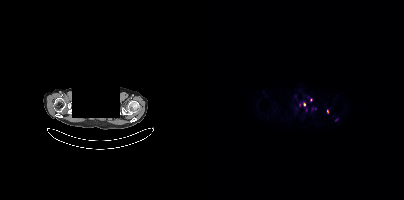
{"modality":"PSMA PET/CT","view":"axial","tracer":"68Ga","image_size":[404,200],"boxes_on":"pet_panel","coord_format":"x0,y0,x1,y1","partial":true,"lesion_bboxes":[],"small_foci_centers":[[304,104],[310,99],[299,104],[336,119]],"de-identification":"facial region redacted"}